Paired axial CT (left) and PSMA PET (right), 18F tracer. Acquired on Siemens Biograph mCT Flow 20. Slice 264 of 385.
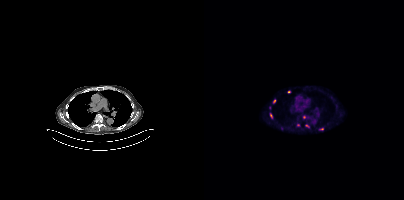
Coordinates are pixels of the whole 404×200 image, on the PET (right) panel. (showing 8 of 9 foci) Small PSMA-avid foci (2 to 4 PET voxels across) near (center x, center y): (288, 92) | (282, 128) | (271, 114) | (298, 125) | (304, 117) | (274, 101) | (307, 126) | (321, 128).